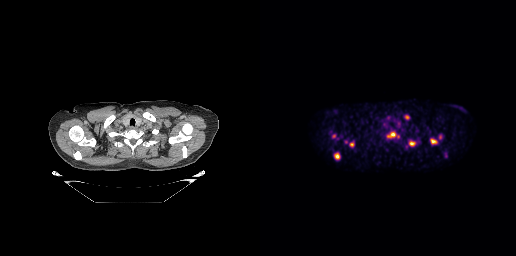
{"modality":"PSMA PET/CT","view":"axial","tracer":"18F-PSMA","image_size":[516,256],"boxes_on":"pet_panel","coord_format":"x0,y0,x1,y1","partial":true,"lesion_bboxes":[[387,131,399,138],[334,152,340,160],[430,138,437,144],[349,141,354,147],[409,141,415,145],[404,115,409,119],[439,135,441,139]],"small_foci_centers":[[333,135],[346,142]]}